modality: PSMA PET/CT | tracer: 18F-PSMA | view: axial | PET matrix: 200×200
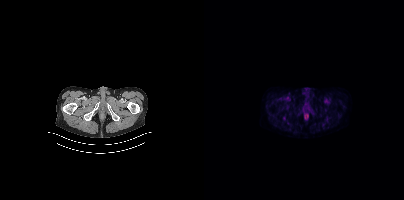
Negative for PSMA-avid disease on this slice.